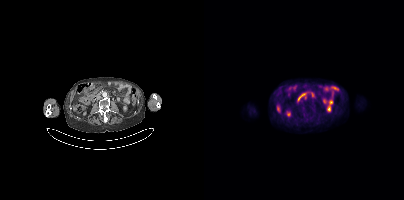
Paired axial CT (left) and PSMA PET (right), 18F tracer. PET matrix 200×200, 4.1 mm in-plane voxel size.
Coordinates are pixels of the whole 404×200 image, on the PET (right) panel. PSMA-avid tumor lesion bounding boxes:
| # | x0 | y0 | x1 | y1 |
|---|---|---|---|---|
| 1 | 303 | 96 | 306 | 100 |